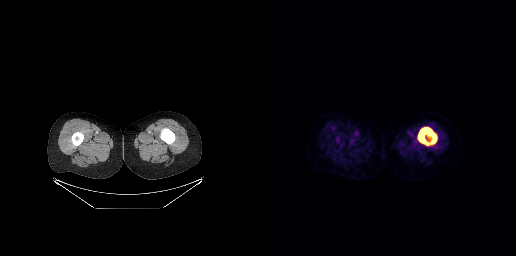
Coordinates are pixels of the whole 516×256 image, on the PET (right) panel. PSMA-avid tumor lesion bounding boxes:
| # | x0 | y0 | x1 | y1 |
|---|---|---|---|---|
| 1 | 418 | 127 | 436 | 145 |
Two-panel axial: CT | PSMA PET, 18F tracer. Acquired on GE Discovery 690. PET matrix 256×256, 2.7 mm in-plane voxel size.